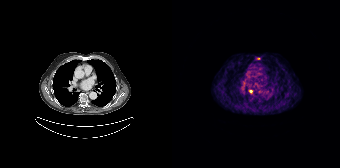
Coordinates are pixels of the whole 340×168 image, on the PET (right) panel. Small PSMA-avid focus (2 to 4 PET voxels across) near (center x, center y): (250, 91).